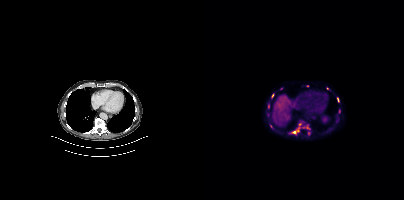
{"modality":"PSMA PET/CT","view":"axial","tracer":"[18F]PSMA-1007","image_size":[404,200],"boxes_on":"pet_panel","coord_format":"x0,y0,x1,y1","partial":true,"lesion_bboxes":[],"small_foci_centers":[[294,132],[272,95],[337,99],[327,88],[339,111]]}